Paired axial CT (left) and PSMA PET (right), [18F]PSMA-1007 tracer.
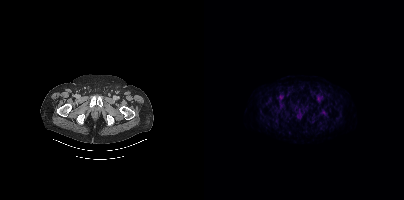
No tumor lesions annotated on this slice.